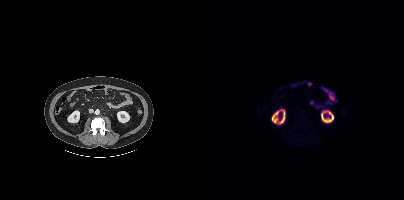
modality: PSMA PET/CT | tracer: 18F | view: axial | PET matrix: 200×200
This slice has no annotated PSMA-avid lesion.